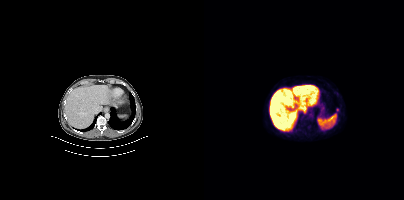
{"image_size":[404,200],"boxes_on":"pet_panel","coord_format":"x0,y0,x1,y1","psma_avid_lesions":false,"modality":"PSMA PET/CT","view":"axial","tracer":"18F"}